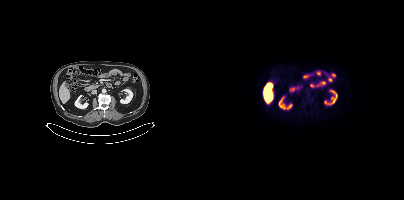
{"modality":"PSMA PET/CT","view":"axial","tracer":"18F-PSMA","image_size":[404,200],"boxes_on":"pet_panel","coord_format":"x0,y0,x1,y1","psma_avid_lesions":false}